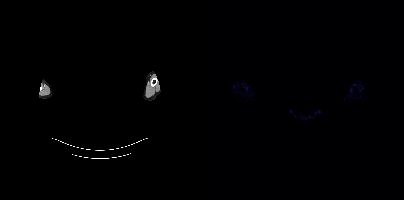
No tumor lesions annotated on this slice. Paired axial CT (left) and PSMA PET (right), [68Ga]Ga-PSMA-11 tracer. Acquired on Siemens Biograph mCT Flow 20. A rectangular block over the head has been blanked out for de-identification.